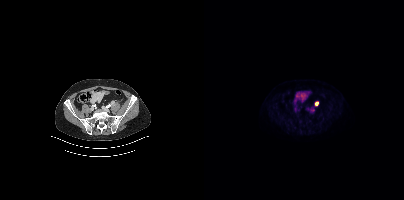
Left: CT. Right: PSMA PET, same axial level, 18F-PSMA tracer. PET matrix 200×200, 4.1 mm in-plane voxel size.
Coordinates are pixels of the whole 404×200 image, on the PET (right) panel. PSMA-avid tumor lesion bounding boxes (partial; 1 more focus not listed):
| # | x0 | y0 | x1 | y1 |
|---|---|---|---|---|
| 1 | 314 | 101 | 318 | 106 |